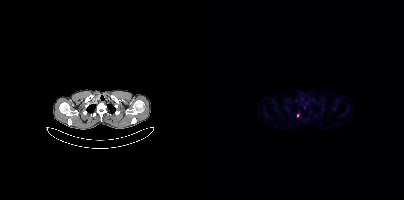
Technique: Two-panel axial: CT | PSMA PET, [68Ga]Ga-PSMA-11 tracer. acquired on Siemens Biograph mCT Flow 20. slice 329 of 409.
Findings: Coordinates are pixels of the whole 404×200 image, on the PET (right) panel. Small PSMA-avid foci (2 to 4 PET voxels across) near (center x, center y): (298, 115), (304, 107).